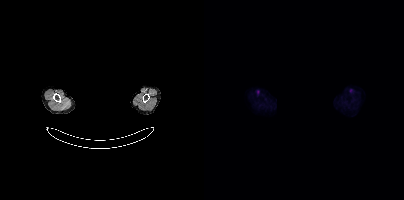
{"modality":"PSMA PET/CT","view":"axial","tracer":"18F","image_size":[404,200],"boxes_on":"pet_panel","coord_format":"x0,y0,x1,y1","psma_avid_lesions":false,"deidentification":"head region blacked out before release"}